Technique: Two-panel axial: CT | PSMA PET, 18F-PSMA tracer. slice 245 of 389. PET matrix 200×200, 4.1 mm in-plane voxel size.
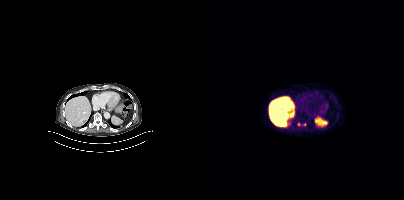
Findings: Coordinates are pixels of the whole 404×200 image, on the PET (right) panel. Small PSMA-avid foci (2 to 4 PET voxels across) near (center x, center y): (299, 124) (304, 124).